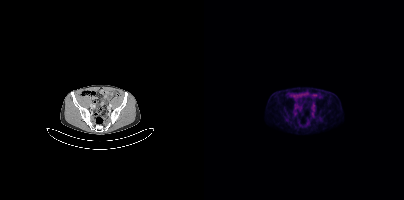
Findings: Coordinates are pixels of the whole 404×200 image, on the PET (right) panel. Small PSMA-avid foci (2 to 4 PET voxels across) near (center x, center y): (296, 107) / (312, 109).
- Two-panel axial: CT | PSMA PET, 18F tracer